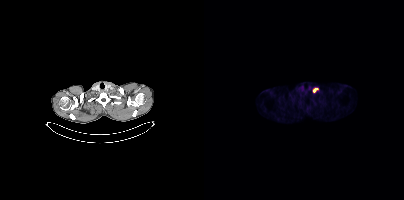
Findings: Coordinates are pixels of the whole 404×200 image, on the PET (right) panel. PSMA-avid tumor lesion bounding box (x0, y0)-(x1, y1): (313, 88)-(318, 91).
- Paired axial CT (left) and PSMA PET (right), 18F-PSMA tracer
- slice 371 of 448
- PET matrix 200×200, 4.1 mm in-plane voxel size